modality: PSMA PET/CT | tracer: 18F-PSMA | view: axial | de-identification: facial region redacted
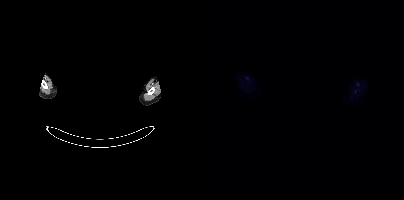
No tumor lesions annotated on this slice.